Technique: Left: CT. Right: PSMA PET, same axial level, 18F-PSMA tracer. acquired on Siemens Biograph mCT Flow 20. slice position z = -557 mm.
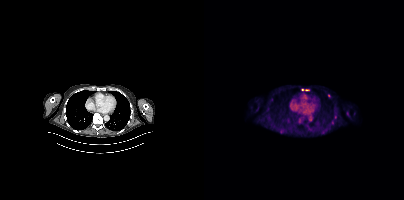
Findings: Coordinates are pixels of the whole 404×200 image, on the PET (right) panel. (showing 3 of 4 foci) Small PSMA-avid foci (2 to 4 PET voxels across) near (center x, center y): (329, 95) / (306, 89) / (302, 89).